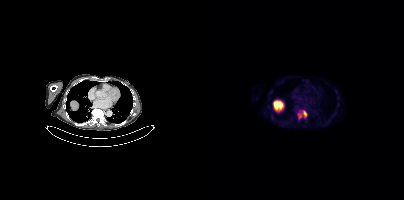
Technique: Two-panel axial: CT | PSMA PET, [18F]PSMA-1007 tracer. slice position z = -1092 mm.
Findings: Coordinates are pixels of the whole 404×200 image, on the PET (right) panel. (showing 1 of 2 foci) PSMA-avid tumor lesion bounding box (x0, y0)-(x1, y1): (298, 110)-(307, 118).